Technique: Left: CT. Right: PSMA PET, same axial level, [18F]PSMA-1007 tracer. slice 104 of 413.
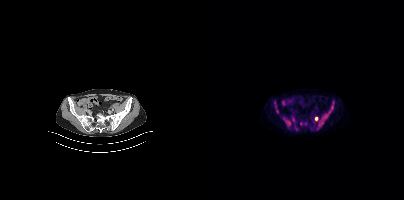
Findings: Coordinates are pixels of the whole 404×200 image, on the PET (right) panel. PSMA-avid tumor lesion bounding boxes (x1, y1, x2, y2): x1=318 y1=101 x2=333 y2=126 | x1=283 y1=117 x2=291 y2=126 | x1=314 y1=116 x2=318 y2=121 | x1=276 y1=108 x2=278 y2=113.